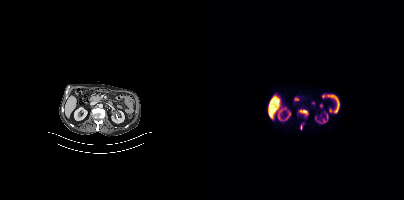
Left: CT. Right: PSMA PET, same axial level, 18F-PSMA tracer. Acquired on Siemens Biograph mCT Flow 20. Coordinates are pixels of the whole 404×200 image, on the PET (right) panel. (showing 1 of 2 foci) PSMA-avid tumor lesion bounding box (x0,y0,x1,y1): [300,110,307,114].